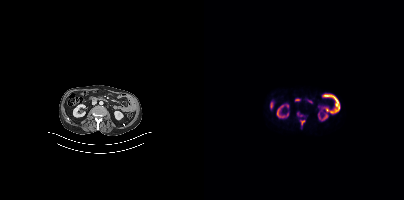
Coordinates are pixels of the whole 404×200 image, on the PET (right) panel. PSMA-avid tumor lesion bounding box (x0, y0)-(x1, y1): (301, 120)-(304, 124). Two-panel axial: CT | PSMA PET, [18F]PSMA-1007 tracer. Acquired on Siemens Biograph mCT Flow 20. Slice 167 of 387. PET matrix 200×200, 4.1 mm in-plane voxel size.